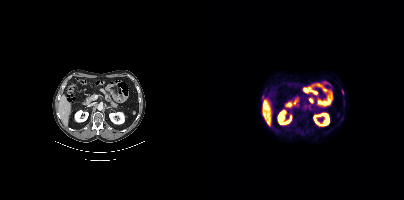
Left: CT. Right: PSMA PET, same axial level, 18F-PSMA tracer. Acquired on Siemens Biograph mCT Flow 20. Coordinates are pixels of the whole 404×200 image, on the PET (right) panel. PSMA-avid tumor lesion bounding box (x0, y0)-(x1, y1): (341, 89)-(343, 94).